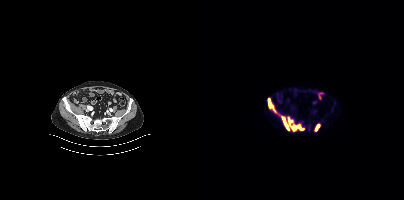
{"modality":"PSMA PET/CT","view":"axial","tracer":"[18F]PSMA-1007","image_size":[404,200],"boxes_on":"pet_panel","coord_format":"x0,y0,x1,y1","lesion_bboxes":[[267,98,304,131],[315,124,319,130]]}